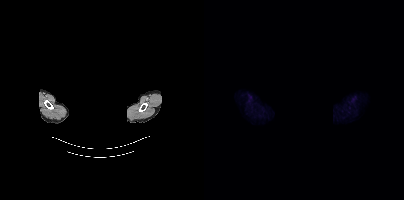
Left: CT. Right: PSMA PET, same axial level, [18F]PSMA-1007 tracer. A rectangular block over the head has been blanked out for de-identification. Negative for PSMA-avid disease on this slice.